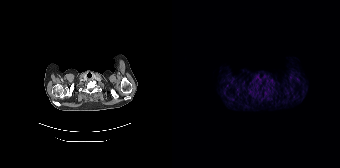
modality: PSMA PET/CT | tracer: [68Ga]Ga-PSMA-11 | view: axial | PET matrix: 168×168
Negative for PSMA-avid disease on this slice.